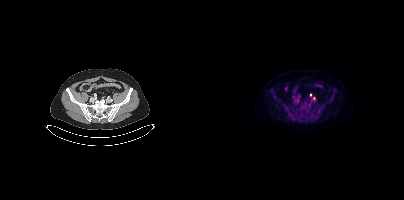
{"modality":"PSMA PET/CT","view":"axial","tracer":"[18F]PSMA-1007","image_size":[404,200],"boxes_on":"pet_panel","coord_format":"x0,y0,x1,y1","lesion_bboxes":[],"small_foci_centers":[[310,95],[314,98]]}